Two-panel axial: CT | PSMA PET, 18F tracer. Slice 328 of 413. PET matrix 200×200, 4.1 mm in-plane voxel size.
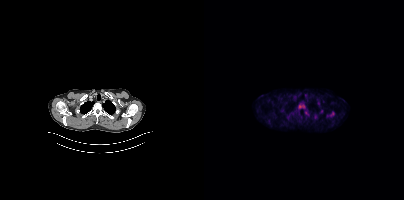
Coordinates are pixels of the whole 404×200 image, on the PET (right) panel. PSMA-avid tumor lesion bounding boxes:
| # | x0 | y0 | x1 | y1 |
|---|---|---|---|---|
| 1 | 327 | 111 | 334 | 117 |
| 2 | 314 | 114 | 317 | 118 |
Small PSMA-avid focus (2 to 4 PET voxels across) near (center x, center y): (321, 111).